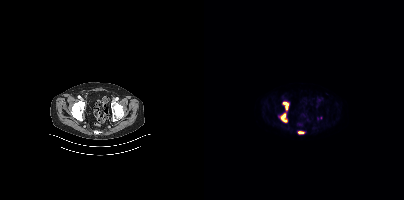
Two-panel axial: CT | PSMA PET, 18F tracer. Slice position z = -906 mm. Coordinates are pixels of the whole 404×200 image, on the PET (right) panel. PSMA-avid tumor lesion bounding boxes (x0, y0)-(x1, y1): (281, 114)-(286, 122) / (283, 102)-(288, 109) / (298, 131)-(303, 133).